Paired axial CT (left) and PSMA PET (right), 18F-PSMA tracer. PET matrix 168×168, 4.1 mm in-plane voxel size.
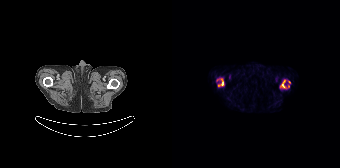
Coordinates are pixels of the whole 340×168 image, on the PET (right) panel. PSMA-avid tumor lesion bounding boxes (x0,y0,x1,y1): [280,80,286,88]; [218,79,223,86]. Small PSMA-avid foci (2 to 4 PET voxels across) near (center x, center y): (288, 86); (289, 82).